- Left: CT. Right: PSMA PET, same axial level, [18F]PSMA-1007 tracer
- PET matrix 200×200, 4.1 mm in-plane voxel size
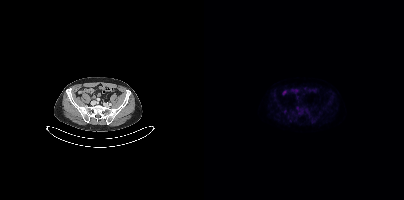
Findings: Coordinates are pixels of the whole 404×200 image, on the PET (right) panel. Small PSMA-avid focus (2 to 4 PET voxels across) near (center x, center y): (284, 111).